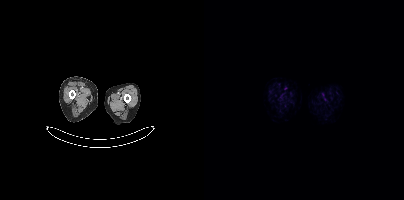
Left: CT. Right: PSMA PET, same axial level, 18F-PSMA tracer. PET matrix 200×200, 4.1 mm in-plane voxel size. No tumor lesions annotated on this slice.